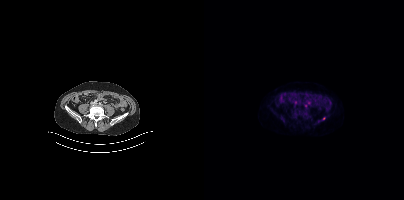
Coordinates are pixels of the whole 404×200 image, on the PET (right) panel. Small PSMA-avid focus (2 to 4 PET voxels across) near (center x, center y): (323, 118).